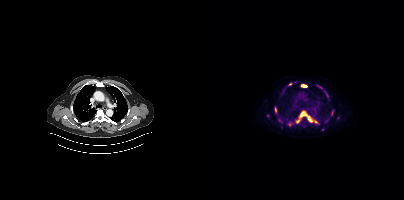
Technique: Left: CT. Right: PSMA PET, same axial level, [18F]PSMA-1007 tracer. slice position z = -998 mm.
Findings: Coordinates are pixels of the whole 404×200 image, on the PET (right) panel. PSMA-avid tumor lesion bounding boxes (x1, y1, x2, y2): x1=296 y1=112 x2=303 y2=123; x1=306 y1=114 x2=312 y2=122; x1=301 y1=84 x2=307 y2=87; x1=275 y1=107 x2=276 y2=112; x1=332 y1=110 x2=333 y2=114. Small PSMA-avid foci (2 to 4 PET voxels across) near (center x, center y): (290, 84); (317, 122); (322, 129).